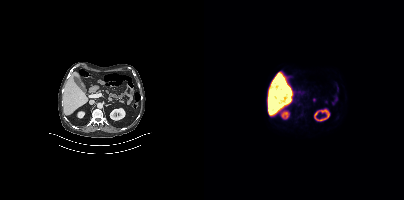
- Left: CT. Right: PSMA PET, same axial level, [18F]PSMA-1007 tracer
- slice 210 of 395
- PET matrix 200×200, 4.1 mm in-plane voxel size
Findings: No PSMA-avid tumor lesions on this slice.